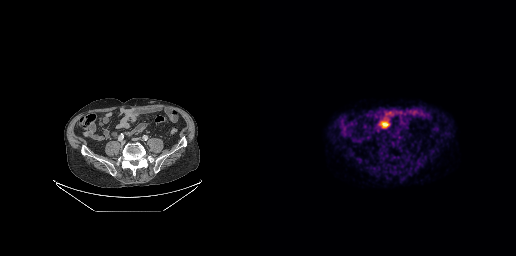
Two-panel axial: CT | PSMA PET, [18F]PSMA-1007 tracer. Slice position z = -578 mm. PET matrix 256×256, 2.7 mm in-plane voxel size. No tumor lesions annotated on this slice.